Two-panel axial: CT | PSMA PET, 18F-PSMA tracer. Slice position z = -969 mm. PET matrix 200×200, 4.1 mm in-plane voxel size.
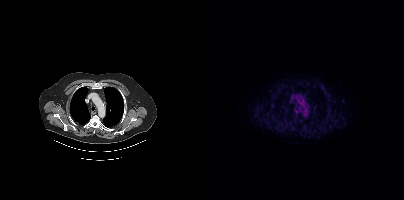
No tumor lesions annotated on this slice.